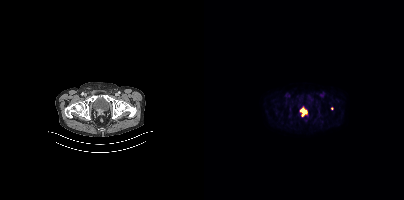
Technique: Paired axial CT (left) and PSMA PET (right), [18F]PSMA-1007 tracer. PET matrix 200×200, 4.1 mm in-plane voxel size.
Findings: Coordinates are pixels of the whole 404×200 image, on the PET (right) panel. (showing 1 of 4 foci) PSMA-avid tumor lesion bounding box (x1, y1, x2, y2): x1=304 y1=110 x2=307 y2=115.